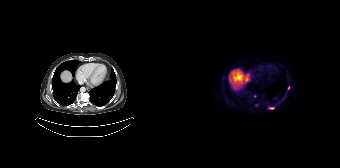
Coordinates are pixels of the whole 340×168 image, on the PET (right) panel. (showing 3 of 5 foci) PSMA-avid tumor lesion bounding box (x0,y0,x1,y1): [268,107,274,109]. Small PSMA-avid foci (2 to 4 PET voxels across) near (center x, center y): (255, 96), (288, 87).